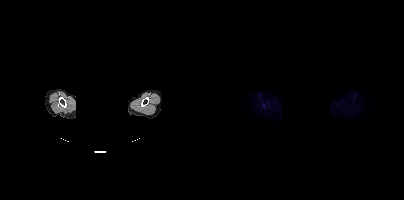
This slice has no annotated PSMA-avid lesion.
redaction: rectangular block over head set to black | modality: PSMA PET/CT | tracer: [18F]PSMA-1007 | view: axial